The face region was removed for patient privacy by blanking a rectangle over the head.
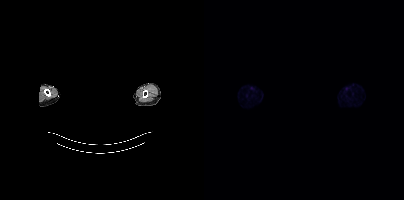
Negative for PSMA-avid disease on this slice.